modality: PSMA PET/CT | tracer: [18F]PSMA-1007 | view: axial
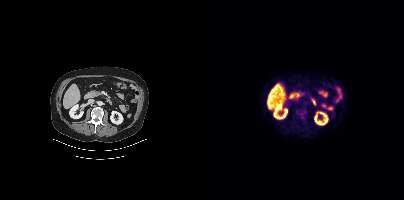
Negative for PSMA-avid disease on this slice.